Technique: Left: CT. Right: PSMA PET, same axial level, [18F]PSMA-1007 tracer. acquired on Siemens Biograph mCT Flow 20. slice position z = -933 mm. PET matrix 200×200, 4.1 mm in-plane voxel size.
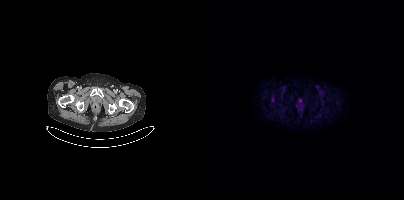
Findings: No tumor lesions annotated on this slice.